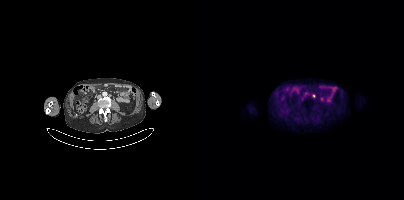
Technique: Left: CT. Right: PSMA PET, same axial level, 18F tracer. slice 162 of 417. PET matrix 200×200, 4.1 mm in-plane voxel size.
Findings: Coordinates are pixels of the whole 404×200 image, on the PET (right) panel. (showing 1 of 2 foci) Small PSMA-avid focus (2 to 4 PET voxels across) near (center x, center y): (313, 95).